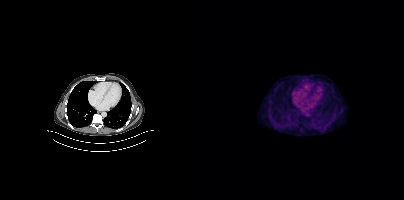
{"modality":"PSMA PET/CT","view":"axial","tracer":"18F-PSMA","image_size":[404,200],"boxes_on":"pet_panel","coord_format":"x0,y0,x1,y1","psma_avid_lesions":false}